A rectangular block over the head has been blanked out for de-identification. Paired axial CT (left) and PSMA PET (right), 18F tracer. Acquired on Siemens Biograph mCT Flow 20. PET matrix 200×200, 4.1 mm in-plane voxel size.
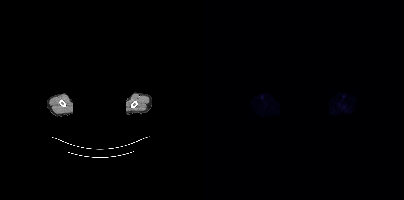
No PSMA-avid tumor lesions on this slice.